Technique: Paired axial CT (left) and PSMA PET (right), 18F tracer. PET matrix 200×200, 4.1 mm in-plane voxel size.
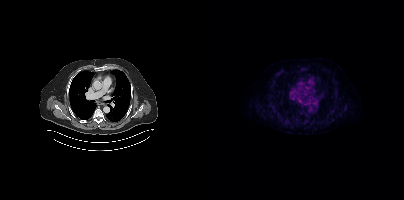
Findings: Coordinates are pixels of the whole 404×200 image, on the PET (right) panel. PSMA-avid tumor lesion bounding box (x0,y0,x1,y1): [330,110,334,113].